Left: CT. Right: PSMA PET, same axial level, 18F-PSMA tracer.
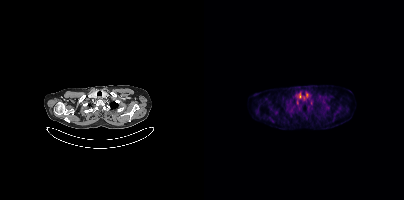
Only PSMA-avid lesion pieces thinner than 2 PET voxels on this slice (not listed).